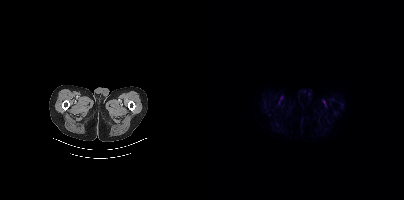
Left: CT. Right: PSMA PET, same axial level, 18F-PSMA tracer. Acquired on Siemens Biograph mCT Flow 20. PET matrix 200×200, 4.1 mm in-plane voxel size. No tumor lesions annotated on this slice.